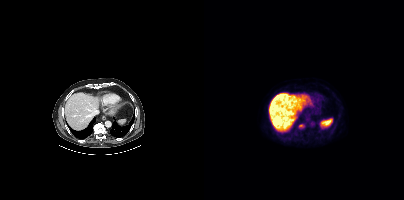
Technique: Two-panel axial: CT | PSMA PET, 18F tracer. acquired on Siemens Biograph mCT Flow 20. slice 261 of 435. PET matrix 200×200, 4.1 mm in-plane voxel size.
Findings: Coordinates are pixels of the whole 404×200 image, on the PET (right) panel. Small PSMA-avid focus (2 to 4 PET voxels across) near (center x, center y): (300, 125).